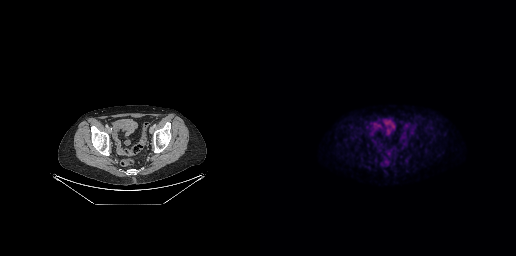
Technique: Left: CT. Right: PSMA PET, same axial level, 18F tracer. PET matrix 256×256, 2.7 mm in-plane voxel size.
Findings: No tumor lesions annotated on this slice.